Two-panel axial: CT | PSMA PET, 18F tracer.
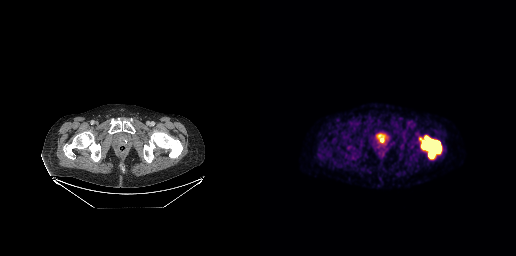
Coordinates are pixels of the whole 516×256 image, on the PET (right) panel. PSMA-avid tumor lesion bounding boxes:
| # | x0 | y0 | x1 | y1 |
|---|---|---|---|---|
| 1 | 419 | 135 | 441 | 159 |